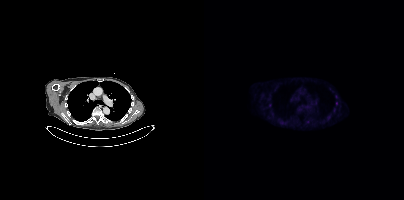
Coordinates are pixels of the whole 404×200 image, on the PET (right) panel. Small PSMA-avid foci (2 to 4 PET voxels across) near (center x, center y): (336, 96) | (336, 103).